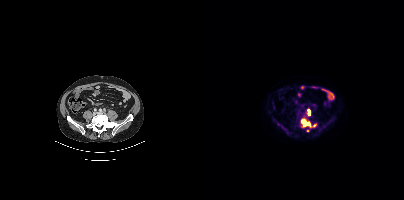
Paired axial CT (left) and PSMA PET (right), [18F]PSMA-1007 tracer. Slice position z = -1435 mm. PET matrix 200×200, 4.1 mm in-plane voxel size.
Coordinates are pixels of the whole 404×200 image, on the PET (right) panel. PSMA-avid tumor lesion bounding boxes:
| # | x0 | y0 | x1 | y1 |
|---|---|---|---|---|
| 1 | 301 | 118 | 316 | 127 |
| 2 | 307 | 109 | 310 | 115 |
Small PSMA-avid focus (2 to 4 PET voxels across) near (center x, center y): (307, 130).